modality: PSMA PET/CT | tracer: 68Ga | view: axial
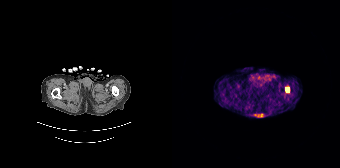
Coordinates are pixels of the whole 340×168 image, on the PET (right) panel. PSMA-avid tumor lesion bounding box (x0,y0,x1,y1): [285,87,289,92].